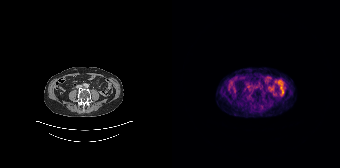
Negative for PSMA-avid disease on this slice.